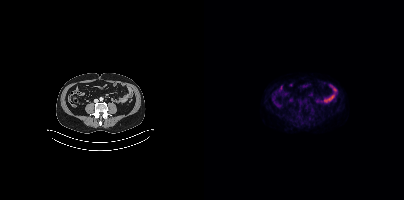
{"modality":"PSMA PET/CT","view":"axial","tracer":"[68Ga]Ga-PSMA-11","image_size":[404,200],"boxes_on":"pet_panel","coord_format":"x0,y0,x1,y1","psma_avid_lesions":false}